- Paired axial CT (left) and PSMA PET (right), 18F-PSMA tracer
- slice position z = -924 mm
- PET matrix 200×200, 4.1 mm in-plane voxel size
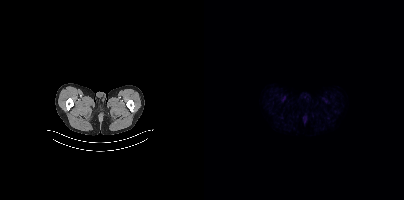
Findings: This slice has no annotated PSMA-avid lesion.